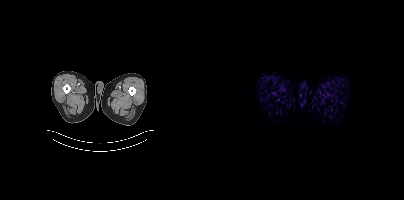
{"modality":"PSMA PET/CT","view":"axial","tracer":"[68Ga]Ga-PSMA-11","image_size":[404,200],"boxes_on":"pet_panel","coord_format":"x0,y0,x1,y1","psma_avid_lesions":false}